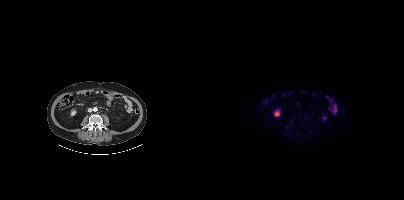
{"modality":"PSMA PET/CT","view":"axial","tracer":"[18F]PSMA-1007","image_size":[404,200],"boxes_on":"pet_panel","coord_format":"x0,y0,x1,y1","psma_avid_lesions":false}